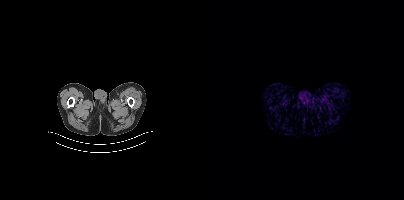
- Two-panel axial: CT | PSMA PET, 68Ga-PSMA tracer
Findings: Negative for PSMA-avid disease on this slice.